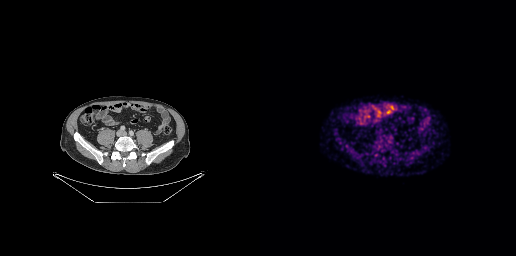
modality: PSMA PET/CT | tracer: 18F | view: axial | PET matrix: 256×256
No PSMA-avid tumor lesions on this slice.